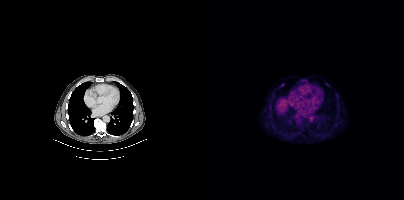
Coordinates are pixels of the whole 404×200 image, on the PET (right) panel. Small PSMA-avid focus (2 to 4 PET voxels across) near (center x, center y): (282, 84).